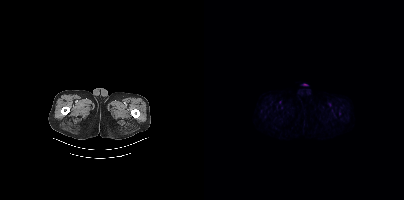
Two-panel axial: CT | PSMA PET, [18F]PSMA-1007 tracer. Acquired on Siemens Biograph mCT Flow 20. PET matrix 200×200, 4.1 mm in-plane voxel size. This slice has no annotated PSMA-avid lesion.